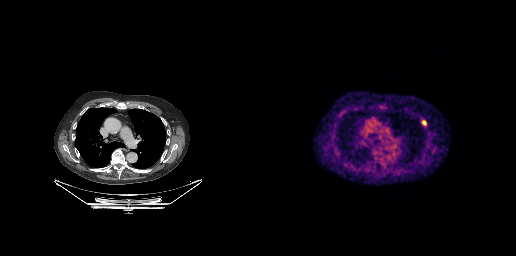
{"modality":"PSMA PET/CT","view":"axial","tracer":"18F","image_size":[516,256],"boxes_on":"pet_panel","coord_format":"x0,y0,x1,y1","lesion_bboxes":[[422,120,426,125]]}